modality: PSMA PET/CT | tracer: 18F-PSMA | view: axial | PET matrix: 200×200 | deidentification: privacy mask over head
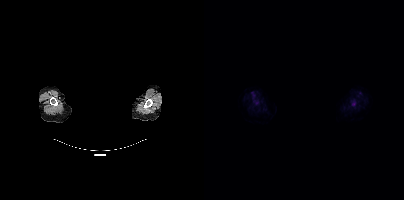
Coordinates are pixels of the whole 404×200 image, on the PET (right) panel. PSMA-avid tumor lesion bounding box (x0, y0)-(x1, y1): (255, 101)-(259, 105).